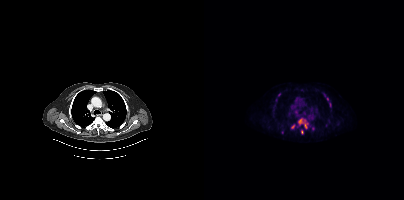
Coordinates are pixels of the whole 404×200 image, on the PET (right) panel. (showing 6 of 10 foci) PSMA-avid tumor lesion bounding boxes (x0, y0)-(x1, y1): (304, 123)-(307, 128); (299, 120)-(303, 124); (301, 130)-(303, 134). Small PSMA-avid foci (2 to 4 PET voxels across) near (center x, center y): (292, 126); (313, 128); (327, 99).